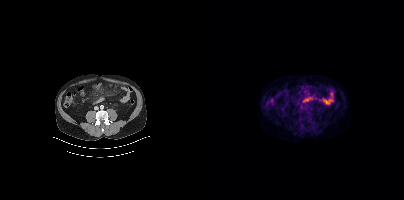
{"image_size":[404,200],"boxes_on":"pet_panel","coord_format":"x0,y0,x1,y1","psma_avid_lesions":false,"modality":"PSMA PET/CT","view":"axial","tracer":"18F"}